modality: PSMA PET/CT | tracer: [18F]PSMA-1007 | view: axial
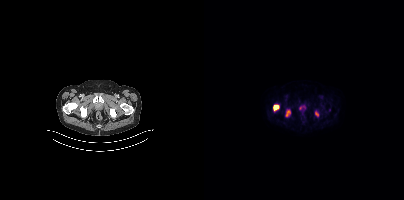
Coordinates are pixels of the whole 404×200 image, on the PET (right) panel. PSMA-avid tumor lesion bounding boxes (x1, y1, x2, y2): x1=273 y1=105 x2=279 y2=110; x1=286 y1=111 x2=290 y2=116; x1=315 y1=111 x2=318 y2=116.